Left: CT. Right: PSMA PET, same axial level, [18F]PSMA-1007 tracer. PET matrix 200×200, 4.1 mm in-plane voxel size.
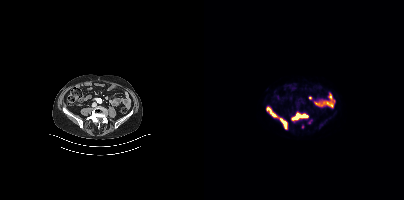
Coordinates are pixels of the whole 404×200 image, on the PET (right) panel. PSMA-avid tumor lesion bounding boxes:
| # | x0 | y0 | x1 | y1 |
|---|---|---|---|---|
| 1 | 292 | 113 | 308 | 120 |
| 2 | 266 | 107 | 278 | 117 |
| 3 | 280 | 118 | 287 | 129 |
Small PSMA-avid foci (2 to 4 PET voxels across) near (center x, center y): (310, 121); (302, 126).